Paired axial CT (left) and PSMA PET (right), 68Ga-PSMA tracer. Acquired on Siemens Biograph 64-4R TruePoint. Slice 83 of 195.
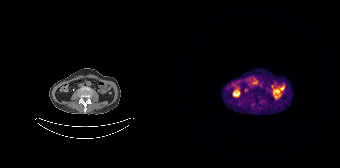
No PSMA-avid tumor lesions on this slice.